modality: PSMA PET/CT | tracer: [18F]PSMA-1007 | view: axial
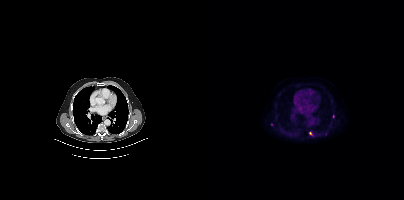
Coordinates are pixels of the whole 404×200 image, on the PET (right) panel. (showing 1 of 2 foci) Small PSMA-avid focus (2 to 4 PET voxels across) near (center x, center y): (310, 133).